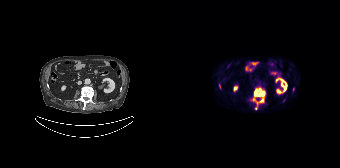
Findings: Coordinates are pixels of the whole 340×168 image, on the PET (right) panel. (showing 3 of 4 foci) PSMA-avid tumor lesion bounding box (x1, y1, x2, y2): x1=252 y1=87 x2=265 y2=105. Small PSMA-avid foci (2 to 4 PET voxels across) near (center x, center y): (256, 108) | (219, 85).
- Left: CT. Right: PSMA PET, same axial level, [18F]PSMA-1007 tracer
- PET matrix 168×168, 4.1 mm in-plane voxel size